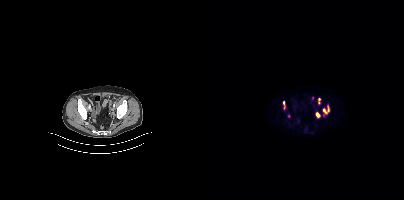
{"modality":"PSMA PET/CT","view":"axial","tracer":"[18F]PSMA-1007","image_size":[404,200],"boxes_on":"pet_panel","coord_format":"x0,y0,x1,y1","partial":true,"lesion_bboxes":[[323,106,329,116],[316,112,319,117]],"small_foci_centers":[[283,102],[319,99],[288,116]]}